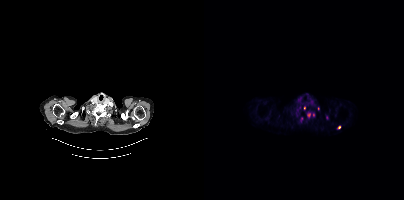
Coordinates are pixels of the whole 404×200 image, on the PET (right) panel. (showing 4 of 7 foci) Small PSMA-avid foci (2 to 4 PET voxels across) near (center x, center y): (308, 114) | (339, 127) | (304, 108) | (313, 114).